Paired axial CT (left) and PSMA PET (right), 18F tracer. Acquired on Siemens Biograph mCT Flow 20. PET matrix 200×200, 4.1 mm in-plane voxel size.
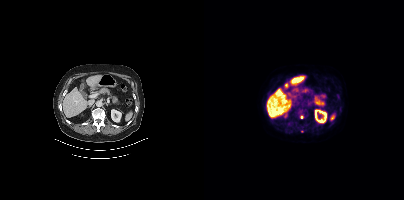
Coordinates are pixels of the whole 404×200 image, on the PET (right) panel. PSMA-avid tumor lesion bounding boxes:
| # | x0 | y0 | x1 | y1 |
|---|---|---|---|---|
| 1 | 296 | 109 | 306 | 116 |
| 2 | 288 | 121 | 292 | 126 |
| 3 | 337 | 95 | 339 | 99 |
Small PSMA-avid foci (2 to 4 PET voxels across) near (center x, center y): (301, 117); (301, 131).